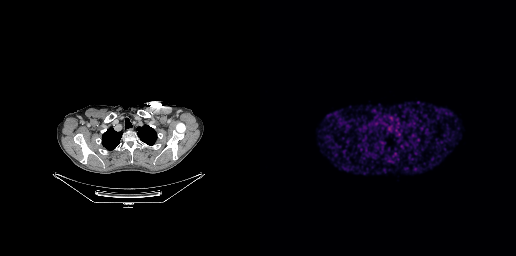
This slice has no annotated PSMA-avid lesion.